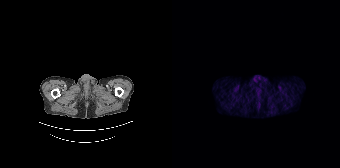
- Left: CT. Right: PSMA PET, same axial level, 68Ga-PSMA tracer
- acquired on Siemens Biograph 64-4R TruePoint
- slice 25 of 195
- PET matrix 168×168, 4.1 mm in-plane voxel size
Findings: Negative for PSMA-avid disease on this slice.